Technique: Two-panel axial: CT | PSMA PET, [18F]PSMA-1007 tracer. acquired on Siemens Biograph mCT Flow 20. slice 22 of 417.
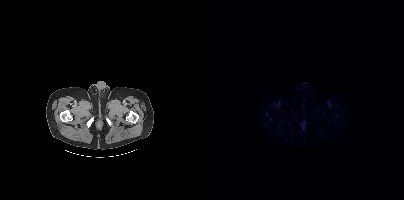
Findings: Only PSMA-avid lesion pieces thinner than 2 PET voxels on this slice (not listed).